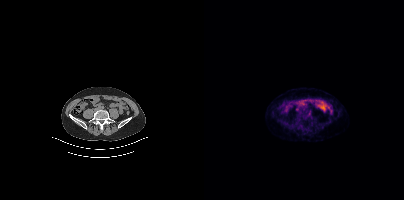
This slice has no annotated PSMA-avid lesion. Two-panel axial: CT | PSMA PET, 68Ga-PSMA tracer. Acquired on Siemens Biograph mCT Flow 20. Slice 126 of 409. PET matrix 200×200, 4.1 mm in-plane voxel size.